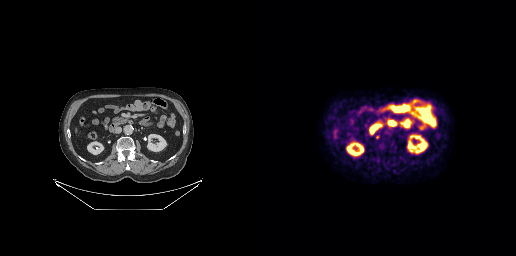
Coordinates are pixels of the whole 516×256 image, on the PET (right) panel. Small PSMA-avid focus (2 to 4 PET voxels across) near (center x, center y): (377, 136). Paired axial CT (left) and PSMA PET (right), [18F]PSMA-1007 tracer. Acquired on GE Discovery 690. Slice position z = -452 mm. PET matrix 256×256, 2.7 mm in-plane voxel size.